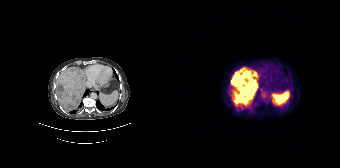
Two-panel axial: CT | PSMA PET, 68Ga-PSMA tracer. Acquired on Siemens Biograph 64-4R TruePoint. Slice position z = -1076 mm. PET matrix 168×168, 4.1 mm in-plane voxel size. Coordinates are pixels of the whole 340×168 image, on the PET (right) panel. PSMA-avid tumor lesion bounding box (x1, y1, x2, y2): x1=231 y1=67 x2=257 y2=105.